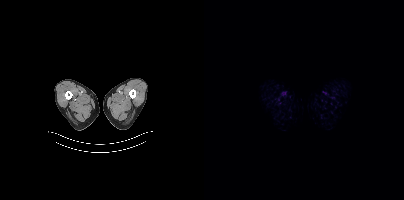
Findings: No tumor lesions annotated on this slice.
- Two-panel axial: CT | PSMA PET, 18F-PSMA tracer
- acquired on Siemens Biograph mCT Flow 20
- PET matrix 200×200, 4.1 mm in-plane voxel size